modality: PSMA PET/CT | tracer: 18F-PSMA | view: axial
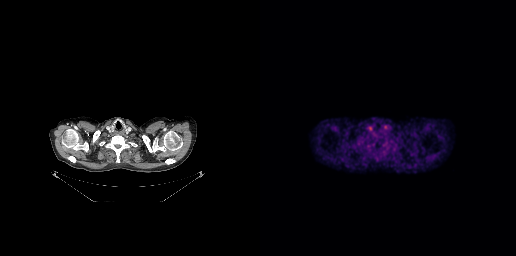
No tumor lesions annotated on this slice.